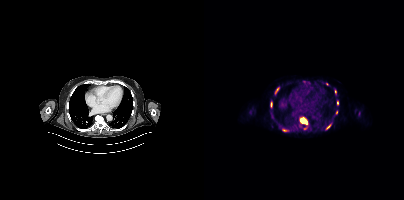
Coordinates are pixels of the whole 404×200 image, on the PET (right) panel. (showing 9 of 10 foci) PSMA-avid tumor lesion bounding boxes (x0,y0,x1,y1): [300,117,307,124], [275,87,279,93], [282,129,288,131], [270,102,272,107]. Small PSMA-avid foci (2 to 4 PET voxels across) near (center x, center y): (337, 102), (335, 91), (328, 126), (305, 128), (336, 112).